modality: PSMA PET/CT | tracer: [18F]PSMA-1007 | view: axial
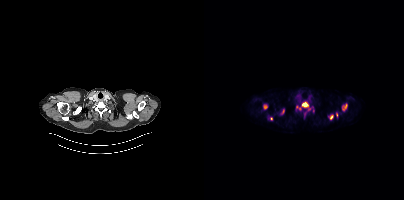
Coordinates are pixels of the whole 404×200 image, on the PET (right) panel. (showing 8 of 9 foci) PSMA-avid tumor lesion bounding boxes (x1, y1, x2, y2): x1=302 y1=102 x2=307 y2=106 / x1=344 y1=104 x2=347 y2=108. Small PSMA-avid foci (2 to 4 PET voxels across) near (center x, center y): (265, 106) / (297, 107) / (331, 116) / (309, 108) / (283, 110) / (271, 118).